modality: PSMA PET/CT | tracer: 18F-PSMA | view: axial | PET matrix: 200×200
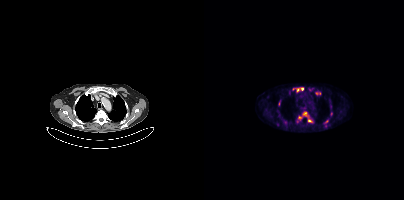
Coordinates are pixels of the whole 404×200 image, on the PET (right) panel. (showing 7 of 10 foci) PSMA-avid tumor lesion bounding box (x0, y0)-(x1, y1): (315, 92)-(320, 94). Small PSMA-avid foci (2 to 4 PET voxels across) near (center x, center y): (304, 113) | (309, 120) | (326, 121) | (298, 89) | (302, 89) | (300, 117).